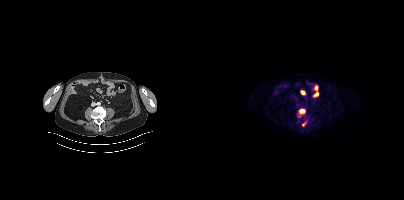
Coordinates are pixels of the whole 404×200 image, on the PET (right) panel. PSMA-avid tumor lesion bounding boxes:
| # | x0 | y0 | x1 | y1 |
|---|---|---|---|---|
| 1 | 299 | 109 | 304 | 112 |
| 2 | 302 | 122 | 306 | 126 |
Left: CT. Right: PSMA PET, same axial level, 18F tracer. Acquired on Siemens Biograph mCT Flow 20.